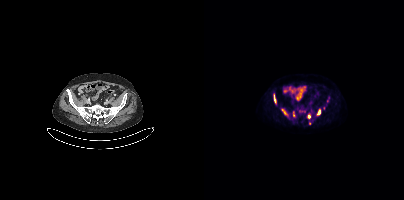
Coordinates are pixels of the whole 404×200 image, on the PET (right) panel. PSMA-avid tumor lesion bounding boxes (partial; 3 more foci not listed):
| # | x0 | y0 | x1 | y1 |
|---|---|---|---|---|
| 1 | 273 | 94 | 276 | 103 |
| 2 | 317 | 109 | 320 | 114 |
| 3 | 282 | 109 | 286 | 114 |
| 4 | 308 | 115 | 310 | 119 |
| 5 | 301 | 108 | 306 | 110 |
Small PSMA-avid foci (2 to 4 PET voxels across) near (center x, center y): (309, 123); (293, 114).
Two-panel axial: CT | PSMA PET, [18F]PSMA-1007 tracer. Acquired on Siemens Biograph mCT Flow 20. Slice position z = -1364 mm. PET matrix 200×200, 4.1 mm in-plane voxel size.